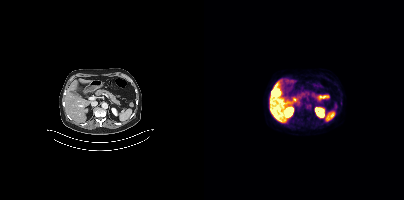
Only PSMA-avid lesion pieces thinner than 2 PET voxels on this slice (not listed).